modality: PSMA PET/CT | tracer: 68Ga-PSMA | view: axial | PET matrix: 200×200
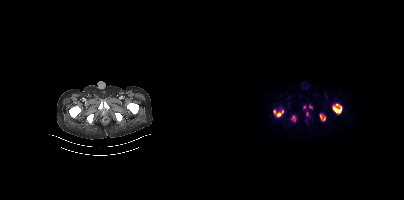
Negative for PSMA-avid disease on this slice.